Paired axial CT (left) and PSMA PET (right), [18F]PSMA-1007 tracer. Slice position z = -444 mm. PET matrix 256×256, 2.7 mm in-plane voxel size.
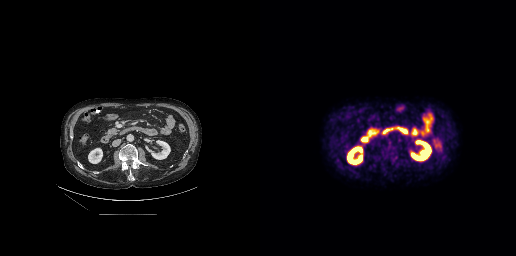
No PSMA-avid tumor lesions on this slice.